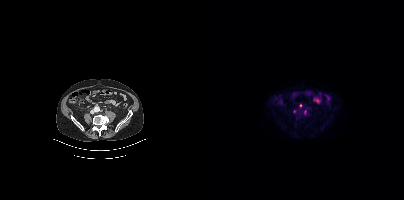
{"image_size":[404,200],"boxes_on":"pet_panel","coord_format":"x0,y0,x1,y1","partial":true,"lesion_bboxes":[],"small_foci_centers":[[304,112]],"modality":"PSMA PET/CT","view":"axial","tracer":"18F-PSMA"}